Technique: Two-panel axial: CT | PSMA PET, [18F]PSMA-1007 tracer. PET matrix 200×200, 4.1 mm in-plane voxel size.
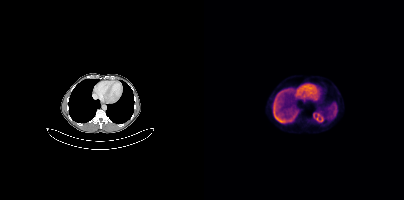
Findings: No tumor lesions annotated on this slice.